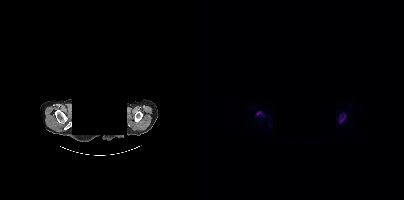
Findings: Coordinates are pixels of the whole 404×200 image, on the PET (right) panel. (showing 2 of 3 foci) PSMA-avid tumor lesion bounding box (x0, y0)-(x1, y1): (340, 115)-(345, 122). Small PSMA-avid focus (2 to 4 PET voxels across) near (center x, center y): (258, 113).
Technique: Two-panel axial: CT | PSMA PET, [18F]PSMA-1007 tracer. slice position z = -356 mm.
Note: De-identified by setting a box covering the face to black before release.